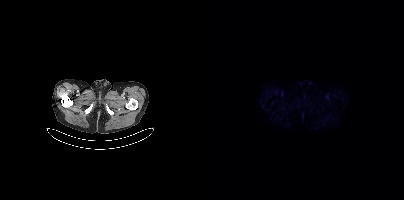
This slice has no annotated PSMA-avid lesion.